Technique: Paired axial CT (left) and PSMA PET (right), 18F-PSMA tracer. PET matrix 200×200, 4.1 mm in-plane voxel size.
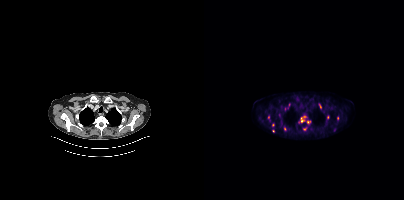
Findings: Coordinates are pixels of the whole 404×200 image, on the PET (right) panel. (showing 7 of 11 foci) PSMA-avid tumor lesion bounding box (x0,y0,x1,y1): [301,116,306,122]. Small PSMA-avid foci (2 to 4 PET voxels across) near (center x, center y): (308, 122) (285, 128) (304, 129) (320, 105) (272, 124) (273, 130).